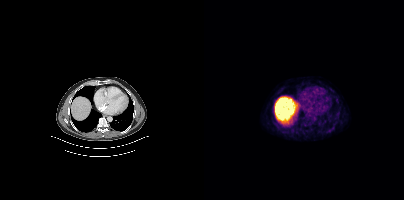
Findings: No PSMA-avid tumor lesions on this slice.
- Left: CT. Right: PSMA PET, same axial level, 18F tracer
- slice 268 of 417
- PET matrix 200×200, 4.1 mm in-plane voxel size